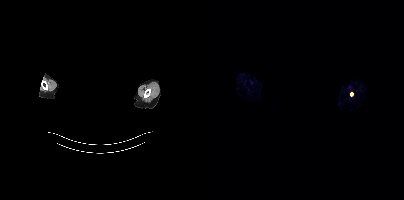
The face region was removed for patient privacy by blanking a rectangle over the head.
Coordinates are pixels of the whole 404×200 image, on the PET (right) panel. Small PSMA-avid focus (2 to 4 PET voxels across) near (center x, center y): (351, 94).